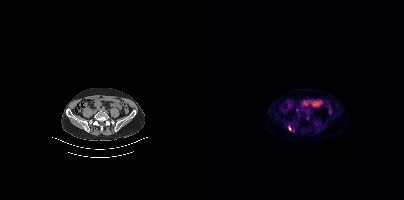
modality: PSMA PET/CT | tracer: 68Ga | view: axial
Coordinates are pixels of the whole 404×200 image, on the PET (right) panel. PSMA-avid tumor lesion bounding box (x1, y1, x2, y2): x1=289 y1=126 x2=291 y2=130.